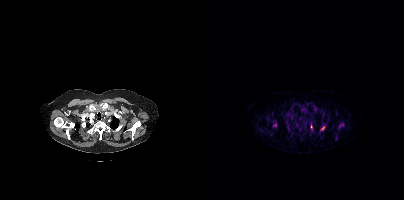
Paired axial CT (left) and PSMA PET (right), 68Ga tracer. Coordinates are pixels of the whole 404×200 image, on the PET (right) panel. (showing 3 of 7 foci) PSMA-avid tumor lesion bounding boxes (x0,y0,x1,y1): [320,126,325,131]; [339,124,343,127]. Small PSMA-avid focus (2 to 4 PET voxels across) near (center x, center y): (311, 126).